modality: PSMA PET/CT | tracer: [18F]PSMA-1007 | view: axial
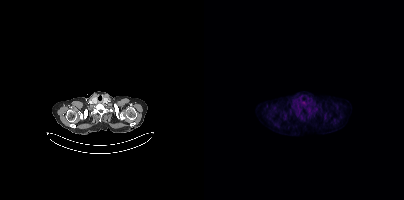
This slice has no annotated PSMA-avid lesion.